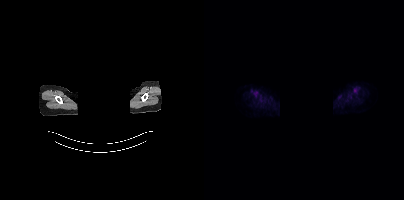
No PSMA-avid tumor lesions on this slice.
A rectangular block over the head has been blanked out for de-identification.